modality: PSMA PET/CT | tracer: [18F]PSMA-1007 | view: axial
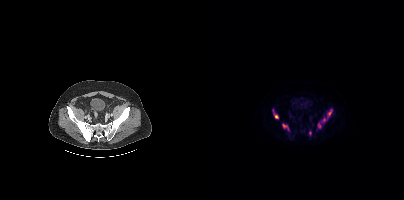
Coordinates are pixels of the whole 404×200 image, on the PET (right) panel. (showing 5 of 6 foci) PSMA-avid tumor lesion bounding boxes (x0, y0)-(x1, y1): (327, 109)-(332, 118); (273, 109)-(278, 118); (282, 124)-(288, 130); (322, 117)-(326, 122); (318, 123)-(321, 127).